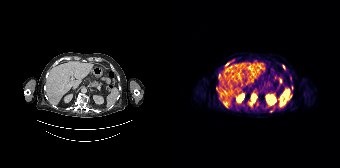
Coordinates are pixels of the whole 340×168 image, on the PET (right) panel. (showing 4 of 6 foci) PSMA-avid tumor lesion bounding boxes (x1, y1, x2, y2): x1=250 y1=93 x2=256 y2=103 | x1=219 y1=74 x2=220 y2=78. Small PSMA-avid foci (2 to 4 PET voxels across) near (center x, center y): (217, 89) | (283, 67).